modality: PSMA PET/CT | tracer: 18F-PSMA | view: axial | PET matrix: 200×200
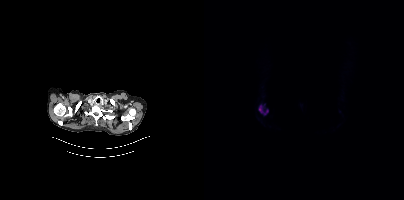
Coordinates are pixels of the whole 404×200 image, on the PET (right) panel. PSMA-avid tumor lesion bounding box (x1, y1, x2, y2): x1=258 y1=104 x2=268 y2=115.